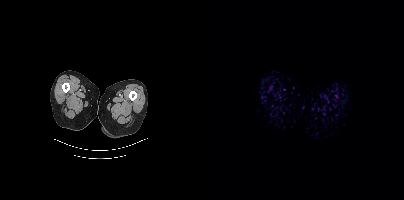
Left: CT. Right: PSMA PET, same axial level, [18F]PSMA-1007 tracer. Acquired on Siemens Biograph mCT Flow 20. No PSMA-avid tumor lesions on this slice.